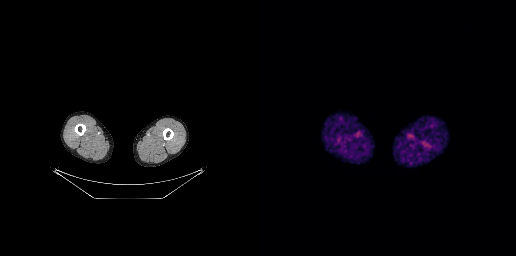
No tumor lesions annotated on this slice.
modality: PSMA PET/CT | tracer: 68Ga-PSMA | view: axial